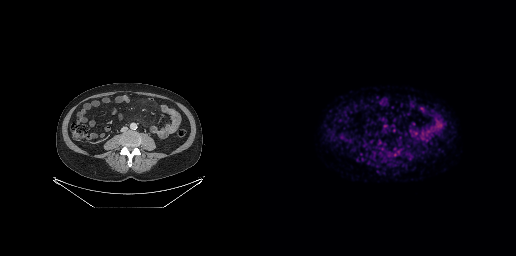
{"modality":"PSMA PET/CT","view":"axial","tracer":"68Ga","image_size":[516,256],"boxes_on":"pet_panel","coord_format":"x0,y0,x1,y1","psma_avid_lesions":false}